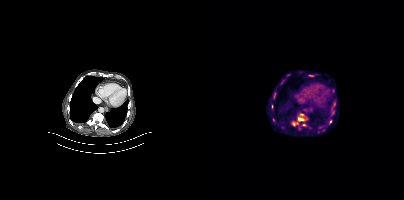
Findings: Coordinates are pixels of the whole 404×200 image, on the PET (right) panel. PSMA-avid tumor lesion bounding boxes (x0, y0)-(x1, y1): (298, 113)-(306, 121) | (331, 110)-(334, 114) | (293, 122)-(298, 125). Small PSMA-avid focus (2 to 4 PET voxels across) near (center x, center y): (304, 124).
- Paired axial CT (left) and PSMA PET (right), [18F]PSMA-1007 tracer
- PET matrix 200×200, 4.1 mm in-plane voxel size